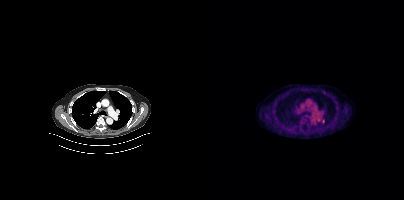
Coordinates are pixels of the whole 404×200 image, on the PET (right) panel. Small PSMA-avid foci (2 to 4 PET voxels across) near (center x, center y): (318, 119), (327, 125). Two-panel axial: CT | PSMA PET, 18F-PSMA tracer.